- Paired axial CT (left) and PSMA PET (right), [18F]PSMA-1007 tracer
- acquired on Siemens Biograph mCT Flow 20
- slice position z = -1338 mm
- PET matrix 200×200, 4.1 mm in-plane voxel size
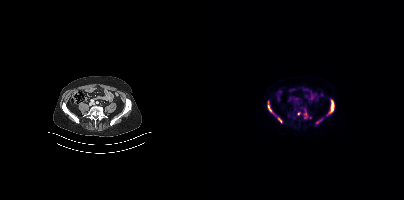
Findings: Coordinates are pixels of the whole 404×200 image, on the PET (right) panel. PSMA-avid tumor lesion bounding boxes (x0, y0)-(x1, y1): (330, 100)-(334, 112); (268, 101)-(271, 112); (278, 118)-(281, 122). Small PSMA-avid foci (2 to 4 PET voxels across) near (center x, center y): (305, 117); (298, 114).